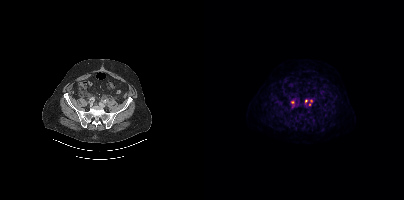
Coordinates are pixels of the whole 404×200 image, on the PET (right) panel. (showing 3 of 4 foci) PSMA-avid tumor lesion bounding boxes (x0,y0,x1,y1): [291,100,294,108], [305,99,307,103]. Small PSMA-avid focus (2 to 4 PET voxels across) near (center x, center y): (309, 104). Two-panel axial: CT | PSMA PET, 18F tracer. Acquired on Siemens Biograph mCT Flow 20. Slice position z = -1379 mm. PET matrix 200×200, 4.1 mm in-plane voxel size.